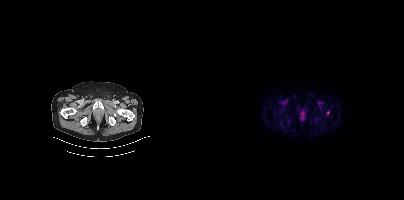
{"modality":"PSMA PET/CT","view":"axial","tracer":"[18F]PSMA-1007","image_size":[404,200],"boxes_on":"pet_panel","coord_format":"x0,y0,x1,y1","lesion_bboxes":[],"small_foci_centers":[[327,112]]}